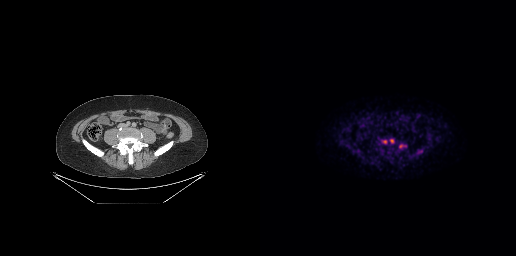
modality: PSMA PET/CT | tracer: [18F]PSMA-1007 | view: axial
Coordinates are pixels of the whole 516×256 image, on the PET (right) panel. Small PSMA-avid foci (2 to 4 PET voxels across) near (center x, center y): (391, 140) | (384, 141) | (401, 146) | (421, 150).